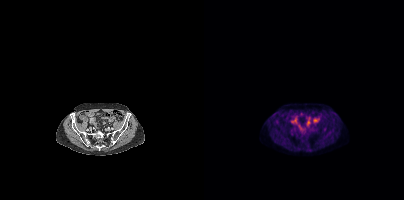
- Two-panel axial: CT | PSMA PET, [18F]PSMA-1007 tracer
- slice position z = -322 mm
Findings: Coordinates are pixels of the whole 404×200 image, on the PET (right) panel. Small PSMA-avid focus (2 to 4 PET voxels across) near (center x, center y): (324, 129).